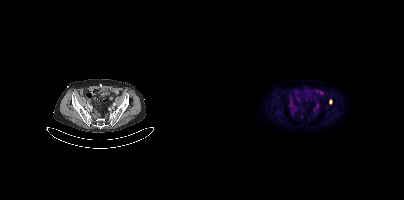
- Paired axial CT (left) and PSMA PET (right), 18F tracer
Findings: Coordinates are pixels of the whole 404×200 image, on the PET (right) panel. Small PSMA-avid focus (2 to 4 PET voxels across) near (center x, center y): (330, 101).